Technique: Two-panel axial: CT | PSMA PET, 68Ga tracer. acquired on Siemens Biograph 64-4R TruePoint. slice position z = -442 mm.
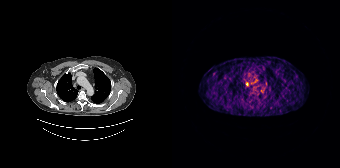
Findings: Coordinates are pixels of the whole 340×168 image, on the PET (right) panel. (showing 2 of 4 foci) Small PSMA-avid foci (2 to 4 PET voxels across) near (center x, center y): (247, 83) / (264, 83).